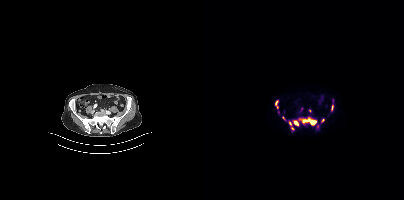
Coordinates are pixels of the whole 404×200 image, on the PET (right) panel. (showing 7 of 8 foci) PSMA-avid tumor lesion bounding boxes (x0,y0,x1,y1): [299,118,316,124]; [293,121,298,125]; [289,121,294,129]; [275,100,278,108]; [331,105,333,110]. Small PSMA-avid foci (2 to 4 PET voxels across) near (center x, center y): (283, 118); (323, 120).